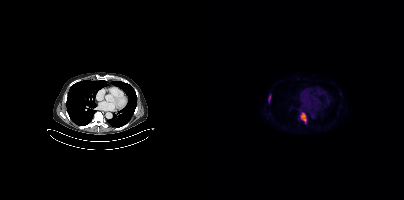
{"modality":"PSMA PET/CT","view":"axial","tracer":"[18F]PSMA-1007","image_size":[404,200],"boxes_on":"pet_panel","coord_format":"x0,y0,x1,y1","lesion_bboxes":[[300,112,306,123],[268,94,271,102]]}